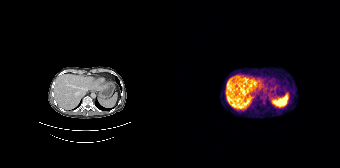
- Paired axial CT (left) and PSMA PET (right), [68Ga]Ga-PSMA-11 tracer
- acquired on Siemens Biograph 64-4R TruePoint
Findings: Negative for PSMA-avid disease on this slice.